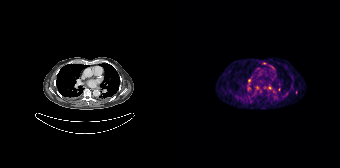
{"modality":"PSMA PET/CT","view":"axial","tracer":"68Ga","image_size":[340,168],"boxes_on":"pet_panel","coord_format":"x0,y0,x1,y1","partial":true,"lesion_bboxes":[],"small_foci_centers":[[269,87],[248,88],[249,80],[296,92],[264,62]]}